Left: CT. Right: PSMA PET, same axial level, [18F]PSMA-1007 tracer. PET matrix 200×200, 4.1 mm in-plane voxel size.
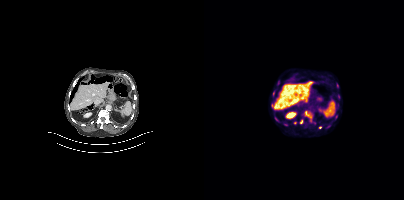
Coordinates are pixels of the whole 404×200 image, on the PET (right) panel. PSMA-avid tumor lesion bounding boxes:
| # | x0 | y0 | x1 | y1 |
|---|---|---|---|---|
| 1 | 303 | 111 | 312 | 122 |
| 2 | 275 | 118 | 287 | 126 |
| 3 | 323 | 124 | 330 | 128 |
| 4 | 336 | 93 | 340 | 98 |
| 5 | 300 | 119 | 303 | 123 |
| 6 | 271 | 98 | 273 | 103 |
| 7 | 273 | 91 | 274 | 96 |
Small PSMA-avid foci (2 to 4 PET voxels across) near (center x, center y): (337, 85); (278, 82); (336, 116); (320, 127); (294, 122).